Two-panel axial: CT | PSMA PET, 18F tracer.
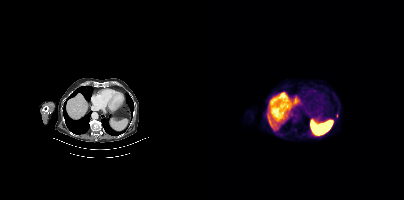
Coordinates are pixels of the whole 404×200 image, on the PET (right) panel. Small PSMA-avid foci (2 to 4 PET voxels across) near (center x, center y): (336, 115) (295, 129).